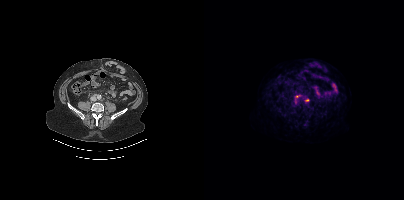
{"image_size":[404,200],"boxes_on":"pet_panel","coord_format":"x0,y0,x1,y1","lesion_bboxes":[],"small_foci_centers":[[295,102],[306,100]],"modality":"PSMA PET/CT","view":"axial","tracer":"18F-PSMA"}